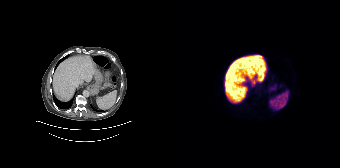
modality: PSMA PET/CT | tracer: [18F]PSMA-1007 | view: axial | PET matrix: 168×168
This slice has no annotated PSMA-avid lesion.